Technique: Two-panel axial: CT | PSMA PET, [18F]PSMA-1007 tracer. acquired on Siemens Biograph mCT Flow 20. slice 51 of 427.
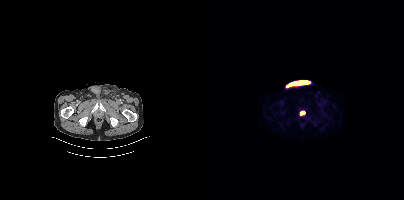
Findings: Coordinates are pixels of the whole 404×200 image, on the PET (right) panel. PSMA-avid tumor lesion bounding box (x0,y0,x1,y1): [300,111,305,115].